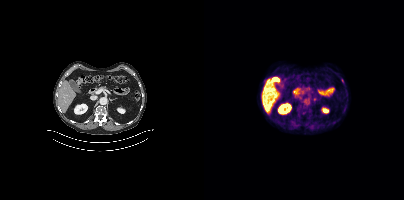
Only PSMA-avid lesion pieces thinner than 2 PET voxels on this slice (not listed).